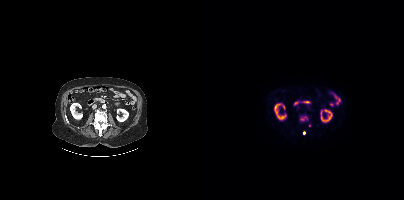
{"image_size":[404,200],"boxes_on":"pet_panel","coord_format":"x0,y0,x1,y1","lesion_bboxes":[],"small_foci_centers":[[304,133]],"modality":"PSMA PET/CT","view":"axial","tracer":"18F"}